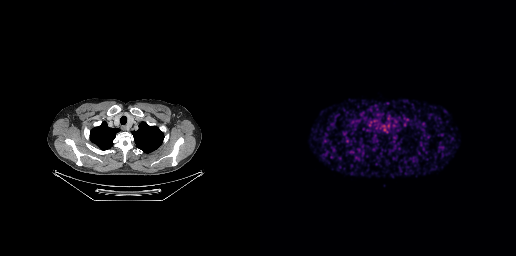
This slice has no annotated PSMA-avid lesion. Left: CT. Right: PSMA PET, same axial level, [68Ga]Ga-PSMA-11 tracer. PET matrix 256×256, 2.7 mm in-plane voxel size.